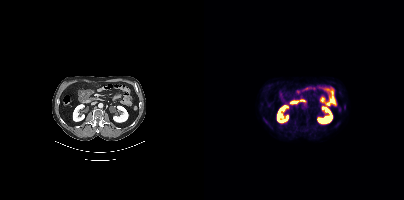
Findings: This slice has no annotated PSMA-avid lesion.
- Left: CT. Right: PSMA PET, same axial level, [18F]PSMA-1007 tracer
- acquired on Siemens Biograph mCT Flow 20